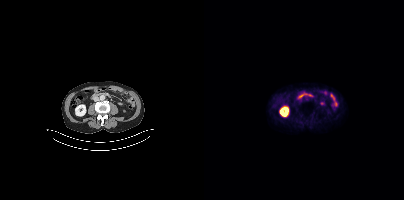
Technique: Left: CT. Right: PSMA PET, same axial level, 18F tracer. slice 160 of 423.
Findings: No PSMA-avid tumor lesions on this slice.